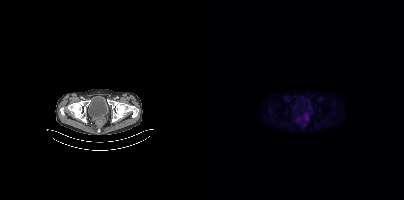
Coordinates are pixels of the whole 404×200 image, on the PET (right) panel. PSMA-avid tumor lesion bounding box (x0,y0,x1,y1): [303,113,308,119]. Small PSMA-avid foci (2 to 4 PET voxels across) near (center x, center y): (298, 119); (304, 125).